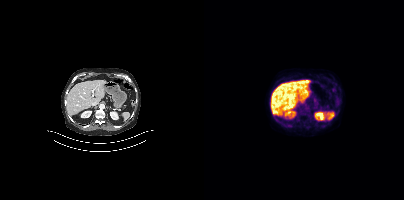
Negative for PSMA-avid disease on this slice.